Technique: Left: CT. Right: PSMA PET, same axial level, [18F]PSMA-1007 tracer. slice 36 of 299.
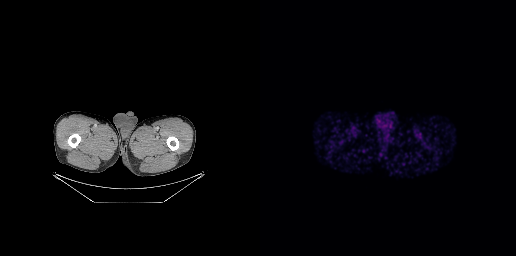
Findings: Negative for PSMA-avid disease on this slice.